Paired axial CT (left) and PSMA PET (right), 18F tracer. Acquired on Siemens Biograph mCT Flow 20. Slice position z = -846 mm. PET matrix 200×200, 4.1 mm in-plane voxel size.
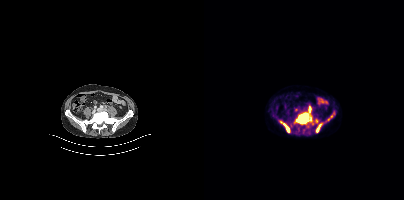
Coordinates are pixels of the whole 404×200 image, on the PET (right) panel. PSMA-avid tumor lesion bounding boxes:
| # | x0 | y0 | x1 | y1 |
|---|---|---|---|---|
| 1 | 296 | 112 | 311 | 123 |
| 2 | 280 | 121 | 289 | 132 |
| 3 | 316 | 124 | 321 | 132 |
| 4 | 309 | 107 | 310 | 111 |